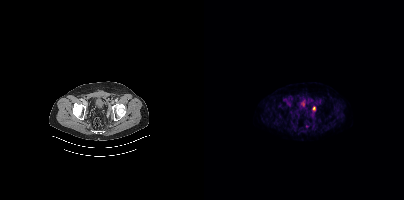
{"image_size":[404,200],"boxes_on":"pet_panel","coord_format":"x0,y0,x1,y1","lesion_bboxes":[[312,106,315,110]],"small_foci_centers":[[306,125]],"modality":"PSMA PET/CT","view":"axial","tracer":"[18F]PSMA-1007"}